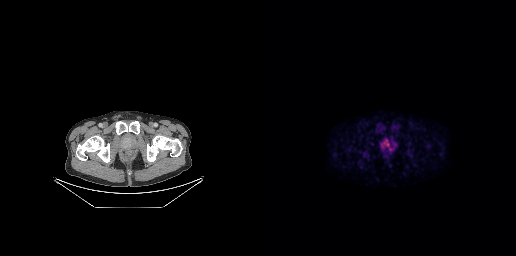
modality: PSMA PET/CT | tracer: 18F-PSMA | view: axial | PET matrix: 256×256
Coordinates are pixels of the whole 516×256 image, on the PET (right) panel. PSMA-avid tumor lesion bounding box (x0,y0,x1,y1): [380,138,396,149].